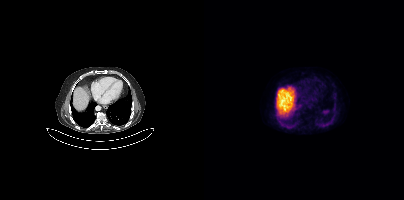
No tumor lesions annotated on this slice. Two-panel axial: CT | PSMA PET, 18F tracer. PET matrix 200×200, 4.1 mm in-plane voxel size.